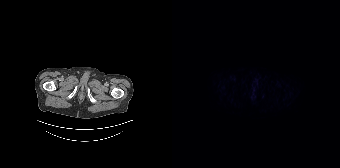
Negative for PSMA-avid disease on this slice.